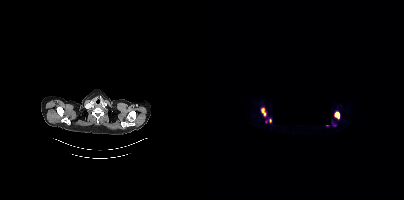
- some pixels were blanked for anonymization
- Left: CT. Right: PSMA PET, same axial level, 18F-PSMA tracer
- acquired on Siemens Biograph mCT Flow 20
Findings: Coordinates are pixels of the whole 404×200 image, on the PET (right) panel. PSMA-avid tumor lesion bounding boxes (x0, y0)-(x1, y1): (334, 111)-(339, 118); (261, 108)-(265, 115). Small PSMA-avid focus (2 to 4 PET voxels across) near (center x, center y): (270, 120).